Two-panel axial: CT | PSMA PET, [68Ga]Ga-PSMA-11 tracer. Acquired on Siemens Biograph mCT Flow 20. Slice position z = -1376 mm.
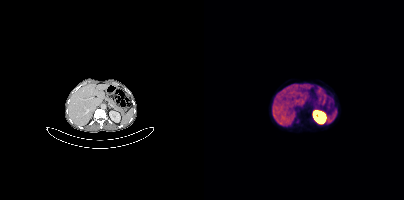
No PSMA-avid tumor lesions on this slice.